Paired axial CT (left) and PSMA PET (right), [68Ga]Ga-PSMA-11 tracer. Slice position z = -961 mm. PET matrix 256×256, 2.7 mm in-plane voxel size.
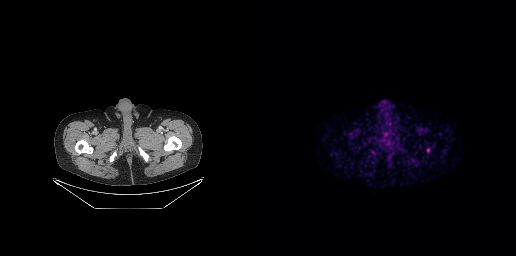
Only PSMA-avid lesion pieces thinner than 2 PET voxels on this slice (not listed).